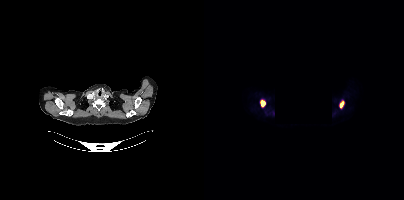
{"modality":"PSMA PET/CT","view":"axial","tracer":"[18F]PSMA-1007","image_size":[404,200],"boxes_on":"pet_panel","coord_format":"x0,y0,x1,y1","lesion_bboxes":[[260,99,265,107],[339,101,344,108]],"deidentification":"rectangle blanked before release"}